modality: PSMA PET/CT | tracer: 18F | view: axial
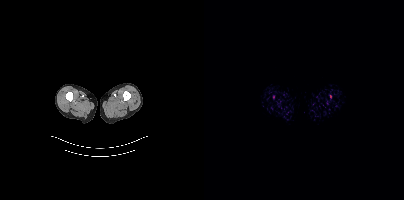
Coordinates are pixels of the whole 404×200 image, on the PET (right) panel. Small PSMA-avid foci (2 to 4 PET voxels across) near (center x, center y): (330, 96) | (273, 96).